Two-panel axial: CT | PSMA PET, 18F-PSMA tracer. Slice position z = 92 mm. PET matrix 200×200, 4.1 mm in-plane voxel size.
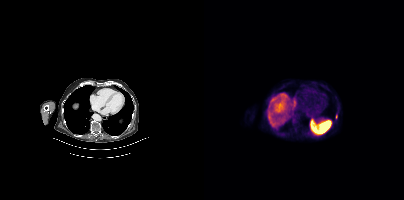
Coordinates are pixels of the whole 404×200 image, on the PET (right) panel. Small PSMA-avid foci (2 to 4 PET voxels across) near (center x, center y): (336, 116); (295, 129).